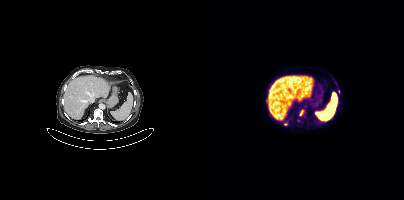
Coordinates are pixels of the whole 404×200 image, on the PET (right) panel. (showing 3 of 5 foci) PSMA-avid tumor lesion bounding box (x0, y0)-(x1, y1): (300, 110)-(303, 115). Small PSMA-avid foci (2 to 4 PET voxels across) near (center x, center y): (285, 124) / (335, 83).